modality: PSMA PET/CT | tracer: [68Ga]Ga-PSMA-11 | view: axial | PET matrix: 168×168
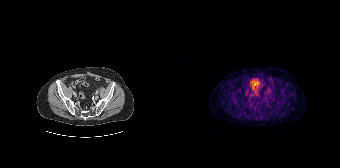
Coordinates are pixels of the whole 340×168 image, on the PET (right) panel. Small PSMA-avid focus (2 to 4 PET voxels across) near (center x, center y): (268, 91).